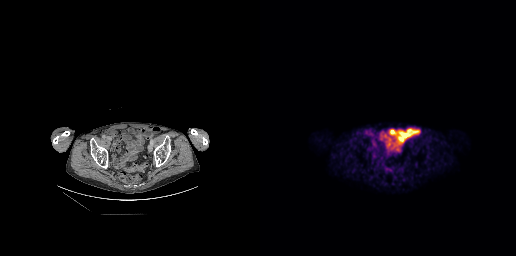
modality: PSMA PET/CT | tracer: [18F]PSMA-1007 | view: axial | PET matrix: 256×256
No PSMA-avid tumor lesions on this slice.